Technique: Two-panel axial: CT | PSMA PET, 18F tracer.
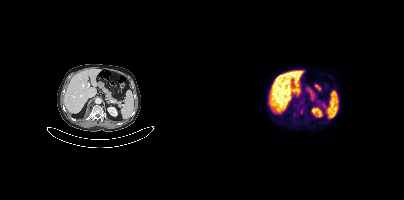
Findings: No tumor lesions annotated on this slice.